- Paired axial CT (left) and PSMA PET (right), 18F-PSMA tracer
- slice 364 of 435
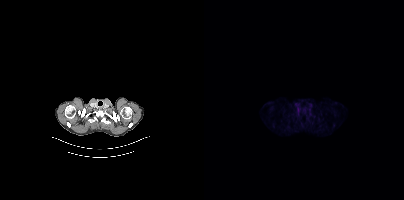
Findings: No PSMA-avid tumor lesions on this slice.